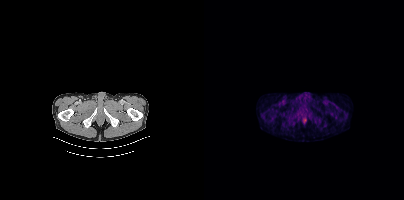
Findings: No tumor lesions annotated on this slice.
- Paired axial CT (left) and PSMA PET (right), 18F-PSMA tracer